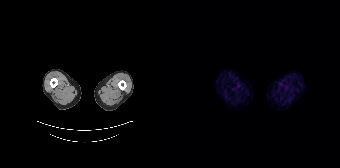
{"modality":"PSMA PET/CT","view":"axial","tracer":"[68Ga]Ga-PSMA-11","image_size":[340,168],"boxes_on":"pet_panel","coord_format":"x0,y0,x1,y1","psma_avid_lesions":false}